Two-panel axial: CT | PSMA PET, 18F tracer. PET matrix 200×200, 4.1 mm in-plane voxel size. The head region is masked for de-identification.
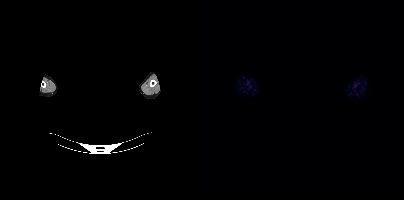
No tumor lesions annotated on this slice.